Technique: Left: CT. Right: PSMA PET, same axial level, 68Ga tracer. slice position z = -628 mm. PET matrix 256×256, 2.7 mm in-plane voxel size.
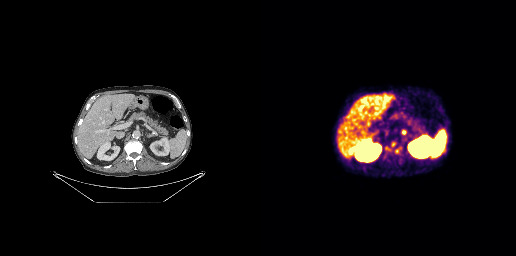
Findings: Coordinates are pixels of the whole 516×256 image, on the PET (right) panel. Small PSMA-avid foci (2 to 4 PET voxels across) near (center x, center y): (404, 132); (397, 151); (392, 144).